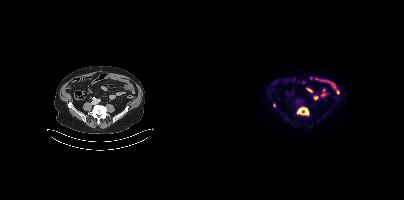
Coordinates are pixels of the whole 404×200 image, on the PET (right) panel. PSMA-avid tumor lesion bounding boxes:
| # | x0 | y0 | x1 | y1 |
|---|---|---|---|---|
| 1 | 297 | 107 | 309 | 115 |
Small PSMA-avid foci (2 to 4 PET voxels across) near (center x, center y): (274, 105); (325, 114).
Two-panel axial: CT | PSMA PET, 18F-PSMA tracer. Slice 133 of 389. PET matrix 200×200, 4.1 mm in-plane voxel size.